modality: PSMA PET/CT | tracer: [18F]PSMA-1007 | view: axial
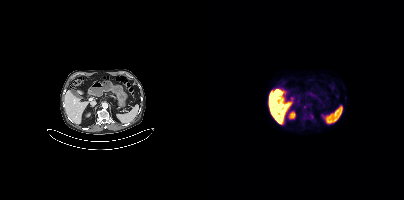
Coordinates are pixels of the whole 404×200 image, on the PET (right) panel. Small PSMA-avid foci (2 to 4 PET voxels across) near (center x, center y): (304, 106) | (305, 112) | (311, 116).